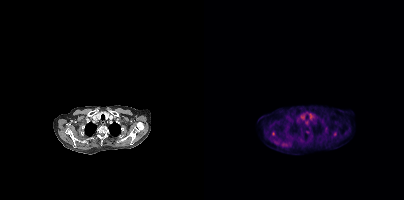
Coordinates are pixels of the whole 404×200 image, on the PET (right) panel. PSMA-avid tumor lesion bounding boxes (x1, y1, x2, y2): x1=333 y1=132 x2=336 y2=136 / x1=272 y1=131 x2=274 y2=135.